modality: PSMA PET/CT | tracer: 18F | view: axial
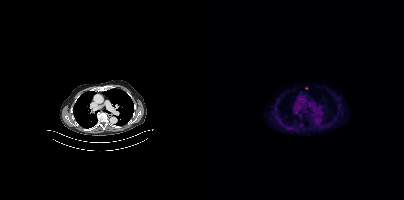
Coordinates are pixels of the whole 404×200 image, on the PET (right) panel. Small PSMA-avid focus (2 to 4 PET voxels across) near (center x, center y): (306, 87).